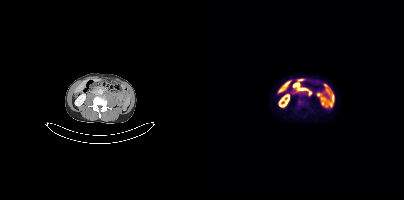
{"modality":"PSMA PET/CT","view":"axial","tracer":"18F-PSMA","image_size":[404,200],"boxes_on":"pet_panel","coord_format":"x0,y0,x1,y1","lesion_bboxes":[[297,99,302,104]]}